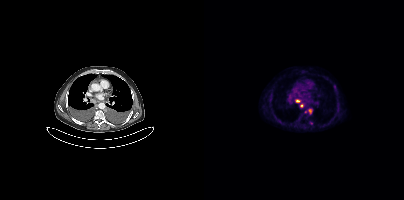
Two-panel axial: CT | PSMA PET, 18F-PSMA tracer. Acquired on Siemens Biograph mCT Flow 20. Coordinates are pixels of the whole 404×200 image, on the PET (right) panel. PSMA-avid tumor lesion bounding boxes (x1, y1, x2, y2): x1=308 y1=109 x2=312 y2=114 | x1=296 y1=99 x2=300 y2=102. Small PSMA-avid foci (2 to 4 PET voxels across) near (center x, center y): (301, 105) | (305, 111).